Paired axial CT (left) and PSMA PET (right), 18F tracer.
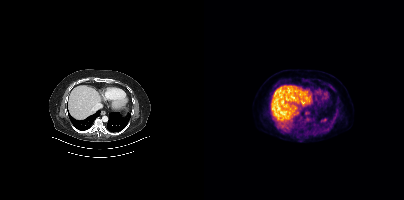
No PSMA-avid tumor lesions on this slice.